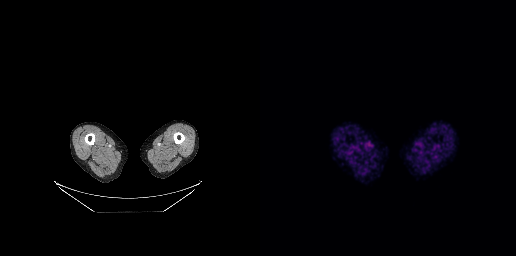
modality: PSMA PET/CT | tracer: 68Ga | view: axial | PET matrix: 256×256
No tumor lesions annotated on this slice.